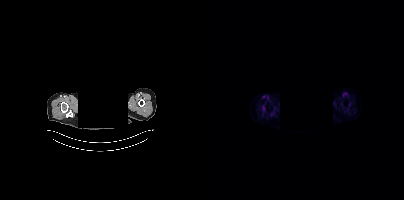
- Paired axial CT (left) and PSMA PET (right), 18F-PSMA tracer
- slice position z = -1086 mm
- head region blanked for anonymization (face removed)
Findings: This slice has no annotated PSMA-avid lesion.